Technique: Two-panel axial: CT | PSMA PET, 68Ga tracer.
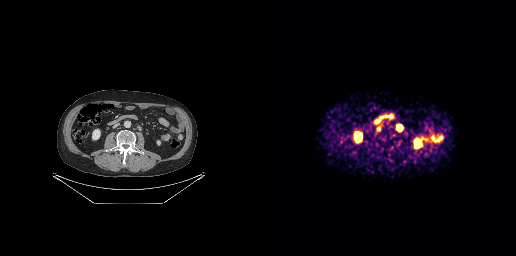
Findings: Coordinates are pixels of the whole 516×256 image, on the PET (right) panel. PSMA-avid tumor lesion bounding box (x1, y1, x2, y2): x1=398 y1=125 x2=401 y2=130.